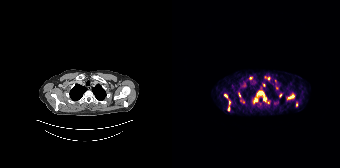
{"image_size":[340,168],"boxes_on":"pet_panel","coord_format":"x0,y0,x1,y1","partial":true,"lesion_bboxes":[[257,91,269,103],[287,94,294,99],[254,98,257,102],[224,94,227,98],[229,100,230,104]],"small_foci_centers":[[276,86],[296,104],[239,94],[228,108],[275,82],[280,95],[268,78],[243,101],[250,77]],"modality":"PSMA PET/CT","view":"axial","tracer":"68Ga"}